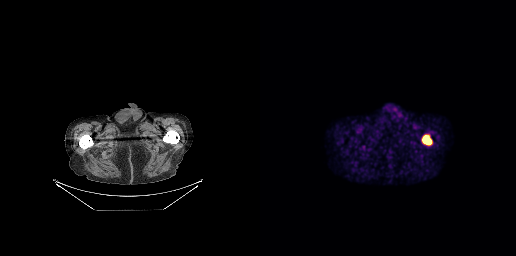
Technique: Left: CT. Right: PSMA PET, same axial level, 18F tracer. slice 41 of 263.
Findings: Coordinates are pixels of the whole 516×256 image, on the PET (right) panel. PSMA-avid tumor lesion bounding box (x1, y1, x2, y2): x1=422 y1=135 x2=431 y2=144.